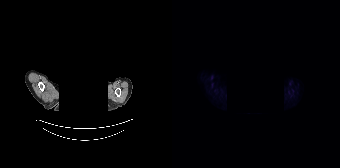
{"modality":"PSMA PET/CT","view":"axial","tracer":"18F-PSMA","image_size":[340,168],"boxes_on":"pet_panel","coord_format":"x0,y0,x1,y1","de-identification":"head region blanked (face removed)","psma_avid_lesions":false}